Left: CT. Right: PSMA PET, same axial level, [18F]PSMA-1007 tracer. Acquired on GE Discovery 690. Slice 220 of 263. PET matrix 256×256, 2.7 mm in-plane voxel size.
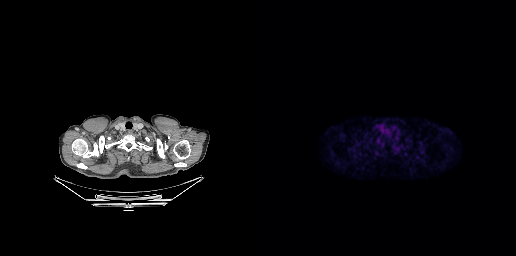
No tumor lesions annotated on this slice.